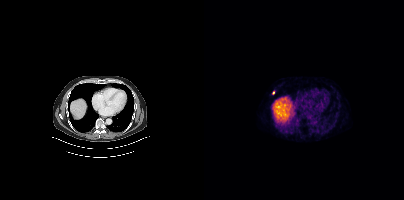
Coordinates are pixels of the whole 404×200 image, on the PET (right) panel. Small PSMA-avid focus (2 to 4 PET voxels across) near (center x, center y): (273, 92).